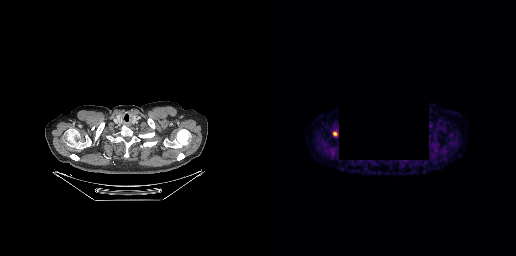
Coordinates are pixels of the whole 516×256 image, on the PET (right) panel. Small PSMA-avid focus (2 to 4 PET voxels across) near (center x, center y): (334, 133).
A region was redacted for de-identification by setting it to black.